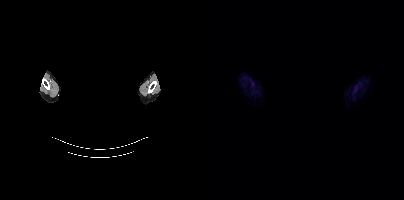
{"modality":"PSMA PET/CT","view":"axial","tracer":"18F-PSMA","image_size":[404,200],"boxes_on":"pet_panel","coord_format":"x0,y0,x1,y1","de-identification":"head region blanked (face removed)","psma_avid_lesions":false}